modality: PSMA PET/CT | tracer: 18F-PSMA | view: axial | PET matrix: 200×200
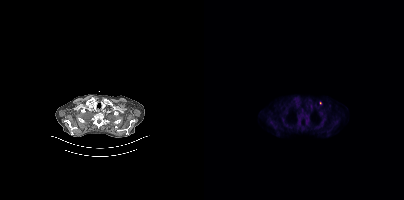
Coordinates are pixels of the whole 404×200 image, on the PET (right) panel. (showing 1 of 2 foci) Small PSMA-avid focus (2 to 4 PET voxels across) near (center x, center y): (320, 102).